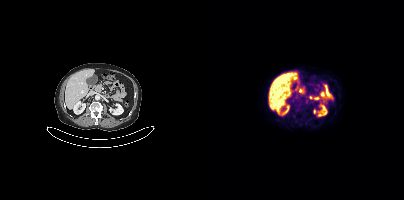
Technique: Two-panel axial: CT | PSMA PET, 18F-PSMA tracer. slice position z = -685 mm.
Findings: Negative for PSMA-avid disease on this slice.